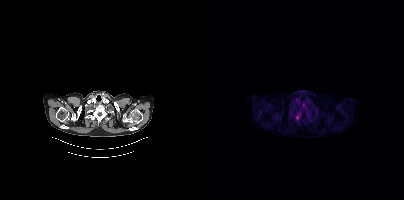
{"modality":"PSMA PET/CT","view":"axial","tracer":"[18F]PSMA-1007","image_size":[404,200],"boxes_on":"pet_panel","coord_format":"x0,y0,x1,y1","partial":true,"lesion_bboxes":[],"small_foci_centers":[[297,117]]}